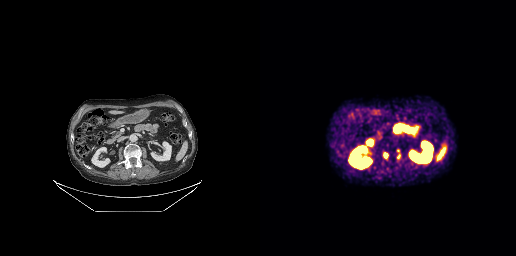
{"modality":"PSMA PET/CT","view":"axial","tracer":"68Ga","image_size":[516,256],"boxes_on":"pet_panel","coord_format":"x0,y0,x1,y1","lesion_bboxes":[[396,149,401,158],[384,153,387,157]]}